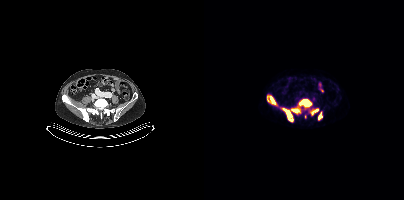
{"image_size":[404,200],"boxes_on":"pet_panel","coord_format":"x0,y0,x1,y1","partial":true,"lesion_bboxes":[[299,99,311,106],[282,108,293,121],[270,96,275,104],[310,109,318,115],[292,109,299,112],[318,113,322,119]],"modality":"PSMA PET/CT","view":"axial","tracer":"[18F]PSMA-1007"}